redaction: privacy mask over head | modality: PSMA PET/CT | tracer: 18F-PSMA | view: axial
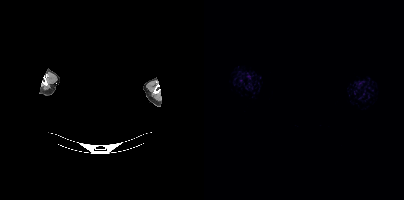
This slice has no annotated PSMA-avid lesion.